Left: CT. Right: PSMA PET, same axial level, 18F-PSMA tracer. Acquired on Siemens Biograph mCT Flow 20. Slice 71 of 444. PET matrix 200×200, 4.1 mm in-plane voxel size.
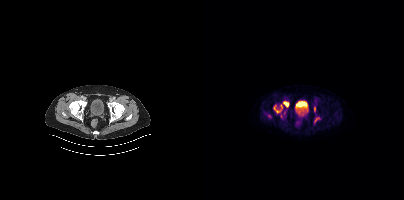
Coordinates are pixels of the whole 404×200 image, on the PET (right) panel. PSMA-avid tumor lesion bounding box (x0,y0,x1,y1): [284,102,288,106].